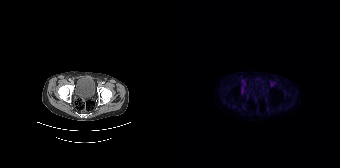
{"modality":"PSMA PET/CT","view":"axial","tracer":"[18F]PSMA-1007","image_size":[340,168],"boxes_on":"pet_panel","coord_format":"x0,y0,x1,y1","psma_avid_lesions":false}